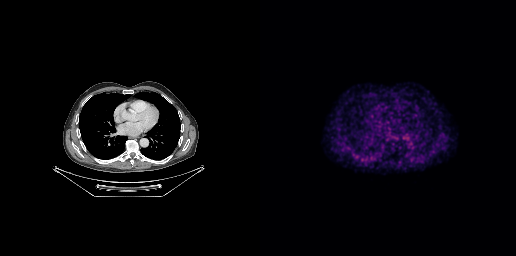
Negative for PSMA-avid disease on this slice.
modality: PSMA PET/CT | tracer: [68Ga]Ga-PSMA-11 | view: axial